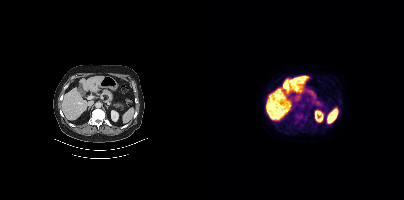
Coordinates are pixels of the whole 404×200 image, on the PET (right) panel. PSMA-avid tumor lesion bounding box (x1, y1, x2, y2): x1=294 y1=111 x2=309 y2=123. Small PSMA-avid focus (2 to 4 PET voxels across) near (center x, center y): (339, 99).